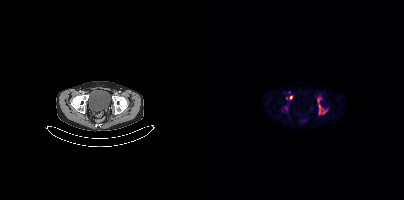
Coordinates are pixels of the whole 404×200 image, on the PET (right) panel. (showing 4 of 5 foci) PSMA-avid tumor lesion bounding boxes (x0, y0)-(x1, y1): (317, 97)-(327, 114); (289, 95)-(292, 99). Small PSMA-avid foci (2 to 4 PET voxels across) near (center x, center y): (286, 98); (285, 107).